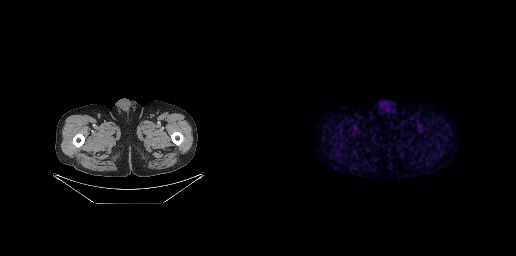
- Two-panel axial: CT | PSMA PET, 18F tracer
- acquired on GE Discovery 690
Findings: No PSMA-avid tumor lesions on this slice.